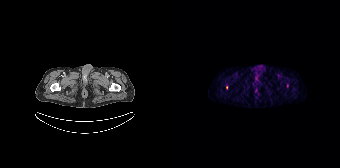
Technique: Two-panel axial: CT | PSMA PET, 68Ga tracer. acquired on Siemens Biograph 64-4R TruePoint. PET matrix 168×168, 4.1 mm in-plane voxel size.
Findings: Coordinates are pixels of the whole 340×168 image, on the PET (right) panel. (showing 1 of 2 foci) Small PSMA-avid focus (2 to 4 PET voxels across) near (center x, center y): (226, 87).